Two-panel axial: CT | PSMA PET, 18F-PSMA tracer.
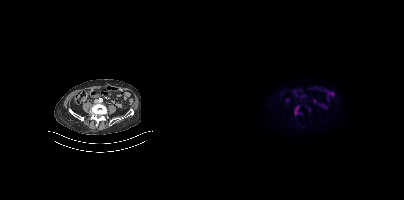
Coordinates are pixels of the whole 404×200 image, on the PET (right) panel. (showing 1 of 2 foci) PSMA-avid tumor lesion bounding box (x1, y1, x2, y2): x1=294 y1=106 x2=298 y2=114.